modality: PSMA PET/CT | tracer: [18F]PSMA-1007 | view: axial | PET matrix: 200×200
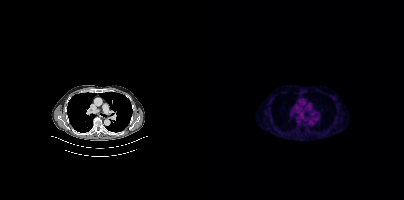
No tumor lesions annotated on this slice.